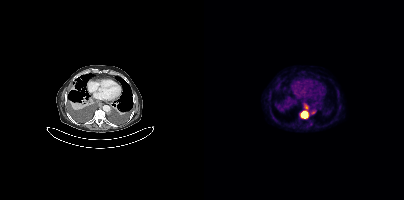
modality: PSMA PET/CT | tracer: 18F-PSMA | view: axial | PET matrix: 200×200
Coordinates are pixels of the whole 404×200 image, on the PET (right) panel. PSMA-avid tumor lesion bounding boxes (x1, y1, x2, y2): x1=301 y1=111 x2=308 y2=118 | x1=304 y1=104 x2=308 y2=108.